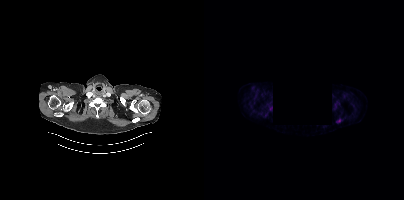
A black rectangle in this scan is a privacy mask, not anatomy. Two-panel axial: CT | PSMA PET, 18F tracer. Slice position z = -210 mm. Coordinates are pixels of the whole 404×200 image, on the PET (right) panel. PSMA-avid tumor lesion bounding box (x1, y1, x2, y2): x1=336 y1=119 x2=341 y2=122. Small PSMA-avid focus (2 to 4 PET voxels across) near (center x, center y): (271, 108).